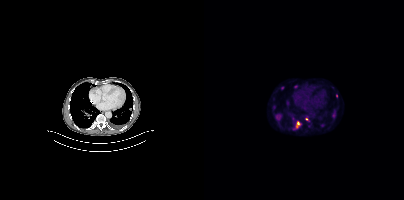
Technique: Paired axial CT (left) and PSMA PET (right), [18F]PSMA-1007 tracer. acquired on Siemens Biograph mCT Flow 20. PET matrix 200×200, 4.1 mm in-plane voxel size.
Findings: Coordinates are pixels of the whole 404×200 image, on the PET (right) panel. (showing 10 of 11 foci) PSMA-avid tumor lesion bounding boxes (x0, y0)-(x1, y1): (275, 114)-(281, 120) / (296, 121)-(300, 127) / (333, 113)-(335, 117). Small PSMA-avid foci (2 to 4 PET voxels across) near (center x, center y): (282, 87) / (322, 124) / (295, 86) / (307, 119) / (336, 95) / (273, 106) / (334, 110).